redaction: privacy mask over head | modality: PSMA PET/CT | tracer: [18F]PSMA-1007 | view: axial | PET matrix: 200×200
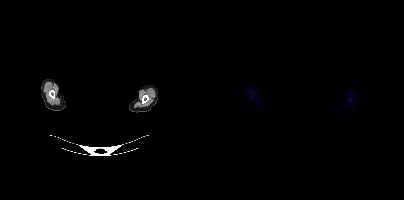
Negative for PSMA-avid disease on this slice.